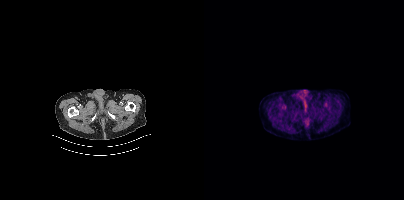
Paired axial CT (left) and PSMA PET (right), 18F-PSMA tracer. PET matrix 200×200, 4.1 mm in-plane voxel size. No PSMA-avid tumor lesions on this slice.